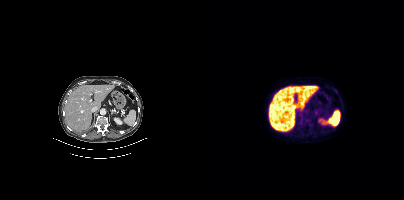
modality: PSMA PET/CT | tracer: 18F-PSMA | view: axial | PET matrix: 200×200
Coordinates are pixels of the whole 404×200 image, on the PET (right) panel. Small PSMA-avid focus (2 to 4 PET voxels across) near (center x, center y): (336, 91).